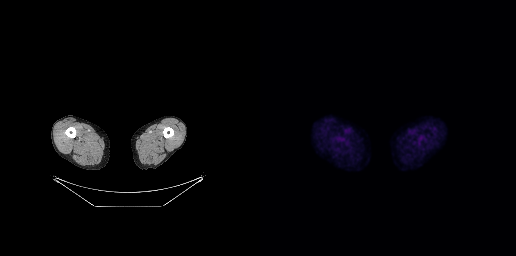
Paired axial CT (left) and PSMA PET (right), 18F tracer. Slice 19 of 263. PET matrix 256×256, 2.7 mm in-plane voxel size. No tumor lesions annotated on this slice.